modality: PSMA PET/CT | tracer: 18F | view: axial | PET matrix: 200×200
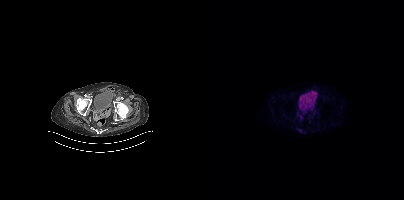
Coordinates are pixels of the whole 404×200 image, on the PET (right) panel. Small PSMA-avid focus (2 to 4 PET voxels across) near (center x, center y): (300, 130).